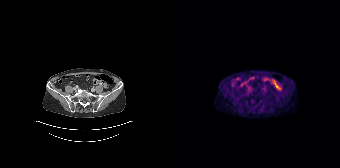
{"modality":"PSMA PET/CT","view":"axial","tracer":"68Ga-PSMA","image_size":[340,168],"boxes_on":"pet_panel","coord_format":"x0,y0,x1,y1","psma_avid_lesions":false}